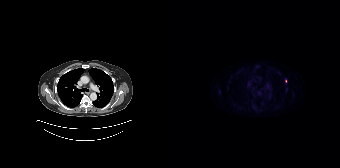
Coordinates are pixels of the whole 340×168 image, on the PET (right) panel. Small PSMA-avid focus (2 to 4 PET voxels across) near (center x, center y): (285, 81).